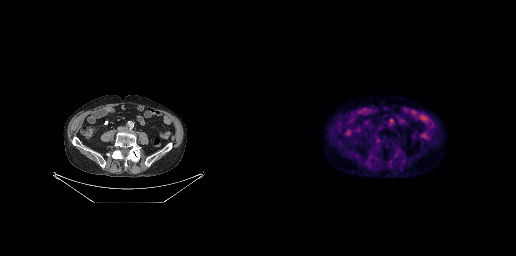
Paired axial CT (left) and PSMA PET (right), [18F]PSMA-1007 tracer. Slice position z = -713 mm. Only PSMA-avid lesion pieces thinner than 2 PET voxels on this slice (not listed).